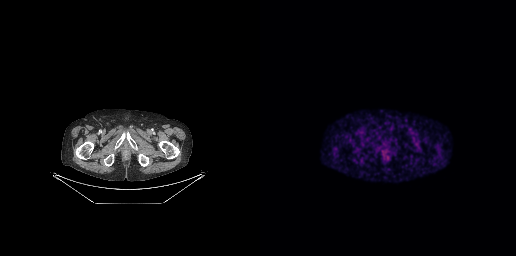
- Two-panel axial: CT | PSMA PET, 68Ga-PSMA tracer
- acquired on GE Discovery 690
Findings: No tumor lesions annotated on this slice.